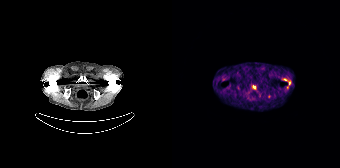
Coordinates are pixels of the whole 340×168 image, on the PET (right) panel. (showing 2 of 3 foci) PSMA-avid tumor lesion bounding box (x1, y1, x2, y2): x1=283 y1=78 x2=290 y2=88. Small PSMA-avid focus (2 to 4 PET voxels across) near (center x, center y): (269, 96). Paired axial CT (left) and PSMA PET (right), 68Ga-PSMA tracer. PET matrix 168×168, 4.1 mm in-plane voxel size.